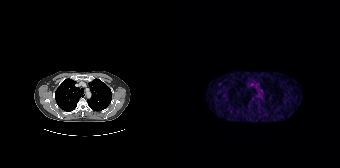
Technique: Left: CT. Right: PSMA PET, same axial level, 68Ga tracer.
Findings: Only PSMA-avid lesion pieces thinner than 2 PET voxels on this slice (not listed).